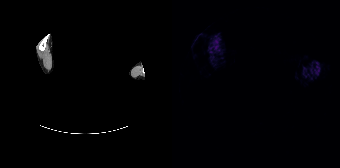
{"image_size":[340,168],"boxes_on":"pet_panel","coord_format":"x0,y0,x1,y1","psma_avid_lesions":false,"modality":"PSMA PET/CT","view":"axial","tracer":"68Ga-PSMA","de-identification":"face masked with black rectangle"}